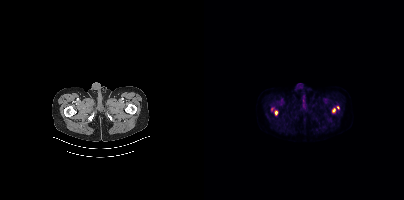
modality: PSMA PET/CT | tracer: [18F]PSMA-1007 | view: axial
Coordinates are pixels of the whole 404×200 image, on the PET (right) panel. PSMA-avid tumor lesion bounding boxes (x0,y0,x1,y1): [332,108,335,112] [275,110,277,115]. Small PSMA-avid foci (2 to 4 PET voxels across) near (center x, center y): (272, 109) (338, 107).